Technique: Left: CT. Right: PSMA PET, same axial level, 18F-PSMA tracer. acquired on Siemens Biograph mCT Flow 20. slice 319 of 377. PET matrix 200×200, 4.1 mm in-plane voxel size.
Note: An anonymization step blacked out a rectangle over the head in this scan.
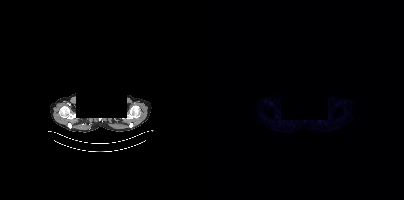
Findings: This slice has no annotated PSMA-avid lesion.